modality: PSMA PET/CT | tracer: 18F-PSMA | view: axial
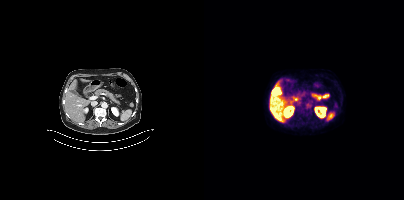
No tumor lesions annotated on this slice.